Technique: Paired axial CT (left) and PSMA PET (right), 18F-PSMA tracer. acquired on Siemens Biograph mCT Flow 20. slice position z = -856 mm. PET matrix 200×200, 4.1 mm in-plane voxel size.
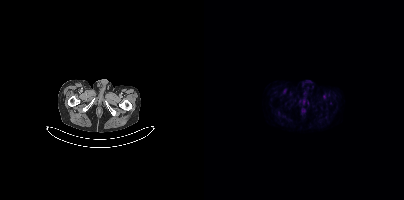
Findings: No PSMA-avid tumor lesions on this slice.